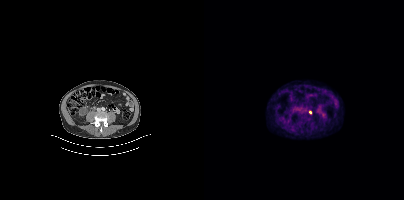
{"modality":"PSMA PET/CT","view":"axial","tracer":"18F","image_size":[404,200],"boxes_on":"pet_panel","coord_format":"x0,y0,x1,y1","lesion_bboxes":[],"small_foci_centers":[[310,112]]}